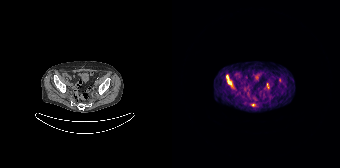
Two-panel axial: CT | PSMA PET, 68Ga-PSMA tracer. Coordinates are pixels of the whole 340×168 image, on the PET (right) panel. PSMA-avid tumor lesion bounding boxes (x0,y0,x1,y1): [226,75,231,84]; [266,83,269,87]. Small PSMA-avid focus (2 to 4 PET voxels across) near (center x, center y): (253, 105).